Paired axial CT (left) and PSMA PET (right), 18F-PSMA tracer. Privacy masking over the head, with the pixels inside a rectangle set to black.
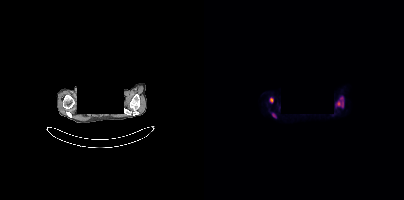
Coordinates are pixels of the whole 404×200 image, on the PET (right) panel. PSMA-avid tumor lesion bounding boxes (x0, y0)-(x1, y1): (335, 97)-(343, 107) | (270, 98)-(273, 102). Small PSMA-avid focus (2 to 4 PET voxels across) near (center x, center y): (273, 115).